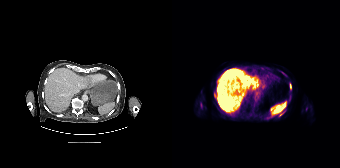
No PSMA-avid tumor lesions on this slice.